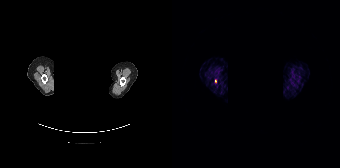
Technique: Two-panel axial: CT | PSMA PET, [68Ga]Ga-PSMA-11 tracer. slice 149 of 165.
Note: An anonymization step blacked out a rectangle over the head in this scan.
Findings: Coordinates are pixels of the whole 340×168 image, on the PET (right) panel. Small PSMA-avid focus (2 to 4 PET voxels across) near (center x, center y): (215, 80).